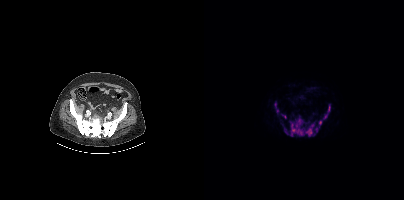
- Two-panel axial: CT | PSMA PET, 18F-PSMA tracer
- acquired on Siemens Biograph mCT Flow 20
- PET matrix 200×200, 4.1 mm in-plane voxel size
Findings: Coordinates are pixels of the whole 404×200 image, on the PET (right) panel. PSMA-avid tumor lesion bounding boxes (x0,y0,x1,y1): [290,116,314,136] [323,104,330,119] [319,120,322,127] [284,128,288,134] [282,114,286,118] [315,128,317,132] [275,103,276,107]. Small PSMA-avid focus (2 to 4 PET voxels across) near (center x, center y): (277, 110).